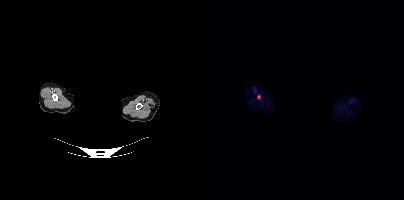
{"modality":"PSMA PET/CT","view":"axial","tracer":"[18F]PSMA-1007","image_size":[404,200],"boxes_on":"pet_panel","coord_format":"x0,y0,x1,y1","lesion_bboxes":[],"small_foci_centers":[[258,96]],"de-identification":"head region blanked (face removed)"}